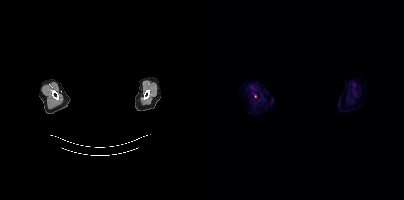
redaction: face masked with black rectangle | modality: PSMA PET/CT | tracer: 18F | view: axial | PET matrix: 200×200
Coordinates are pixels of the whole 404×200 image, on the PET (right) panel. Small PSMA-avid focus (2 to 4 PET voxels across) near (center x, center y): (255, 96).